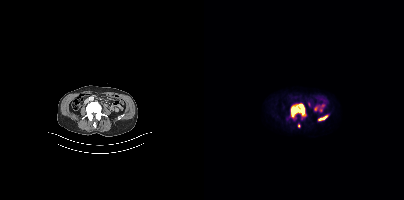
Left: CT. Right: PSMA PET, same axial level, 18F-PSMA tracer. Acquired on Siemens Biograph mCT Flow 20. Slice 157 of 421. PET matrix 200×200, 4.1 mm in-plane voxel size.
Coordinates are pixels of the whole 404×200 image, on the PET (right) panel. PSMA-avid tumor lesion bounding boxes:
| # | x0 | y0 | x1 | y1 |
|---|---|---|---|---|
| 1 | 290 | 103 | 306 | 118 |
| 2 | 319 | 115 | 327 | 120 |
Small PSMA-avid focus (2 to 4 PET voxels across) near (center x, center y): (299, 125).